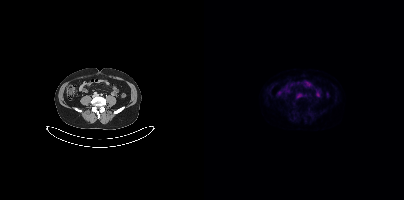
Paired axial CT (left) and PSMA PET (right), [18F]PSMA-1007 tracer. Acquired on Siemens Biograph mCT Flow 20. No PSMA-avid tumor lesions on this slice.